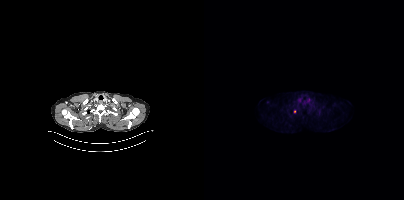
Findings: Coordinates are pixels of the whole 404×200 image, on the PET (right) panel. Small PSMA-avid focus (2 to 4 PET voxels across) near (center x, center y): (294, 111).
- Left: CT. Right: PSMA PET, same axial level, 18F-PSMA tracer
- acquired on Siemens Biograph mCT Flow 20
- slice 312 of 377